de-identification: head region blanked (face removed) | modality: PSMA PET/CT | tracer: [18F]PSMA-1007 | view: axial | PET matrix: 200×200
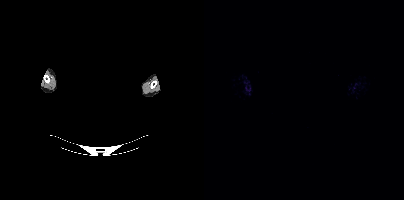
Negative for PSMA-avid disease on this slice.